Left: CT. Right: PSMA PET, same axial level, 18F-PSMA tracer. Slice 291 of 448. PET matrix 200×200, 4.1 mm in-plane voxel size.
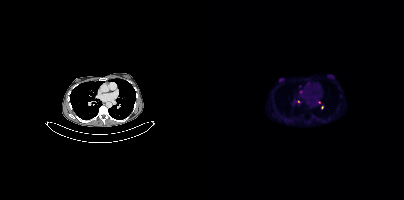
Coordinates are pixels of the whole 404×200 image, on the PET (right) panel. (showing 6 of 8 foci) Small PSMA-avid foci (2 to 4 PET voxels across) near (center x, center y): (300, 86) | (300, 91) | (298, 102) | (307, 83) | (340, 95) | (319, 102).